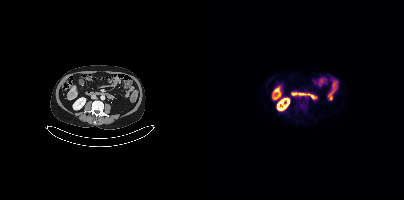
- Left: CT. Right: PSMA PET, same axial level, 18F-PSMA tracer
- slice position z = -1343 mm
Findings: This slice has no annotated PSMA-avid lesion.